Left: CT. Right: PSMA PET, same axial level, [68Ga]Ga-PSMA-11 tracer. PET matrix 168×168, 4.1 mm in-plane voxel size.
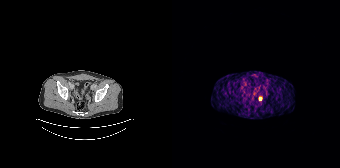
Coordinates are pixels of the whole 340×168 image, on the PET (right) panel. Small PSMA-avid focus (2 to 4 PET voxels across) near (center x, center y): (260, 98).